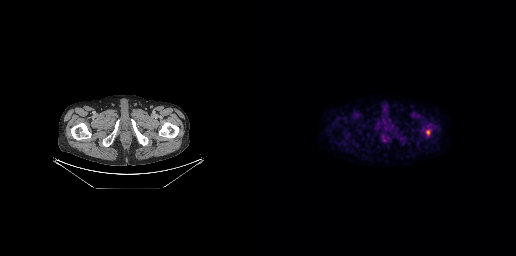
{"modality":"PSMA PET/CT","view":"axial","tracer":"[18F]PSMA-1007","image_size":[516,256],"boxes_on":"pet_panel","coord_format":"x0,y0,x1,y1","lesion_bboxes":[],"small_foci_centers":[[428,132]]}